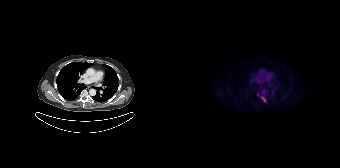
Left: CT. Right: PSMA PET, same axial level, [18F]PSMA-1007 tracer. Acquired on Siemens Biograph 64-4R TruePoint. PET matrix 168×168, 4.1 mm in-plane voxel size. Only PSMA-avid lesion pieces thinner than 2 PET voxels on this slice (not listed).